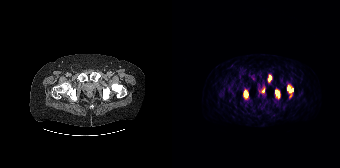
modality: PSMA PET/CT | tracer: [68Ga]Ga-PSMA-11 | view: axial
Coordinates are pixels of the whole 340×168 image, on the PET (right) panel. PSMA-avid tumor lesion bounding boxes (x0,y0,x1,y1): [243,89,248,99] [275,90,279,96] [268,75,271,81] [287,88,293,92]. Small PSMA-avid focus (2 to 4 PET voxels across) near (center x, center y): (263, 90).